modality: PSMA PET/CT | tracer: [18F]PSMA-1007 | view: axial | PET matrix: 256×256
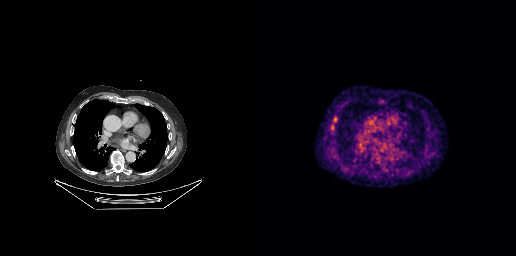
Coordinates are pixels of the whole 516×256 image, on the PET (right) panel. PSMA-avid tumor lesion bounding box (x0, y0)-(x1, y1): (330, 117)-(337, 127).